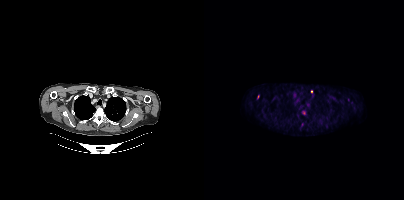
This slice has no annotated PSMA-avid lesion.